modality: PSMA PET/CT | tracer: [18F]PSMA-1007 | view: axial
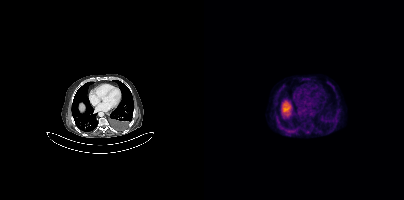
Negative for PSMA-avid disease on this slice.